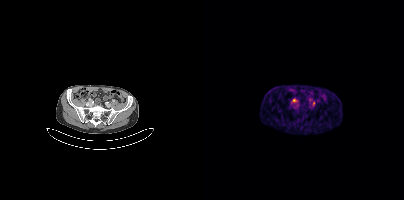
{"modality":"PSMA PET/CT","view":"axial","tracer":"[68Ga]Ga-PSMA-11","image_size":[404,200],"boxes_on":"pet_panel","coord_format":"x0,y0,x1,y1","lesion_bboxes":[],"small_foci_centers":[[294,100],[313,103]]}